- Left: CT. Right: PSMA PET, same axial level, 18F-PSMA tracer
- slice position z = -684 mm
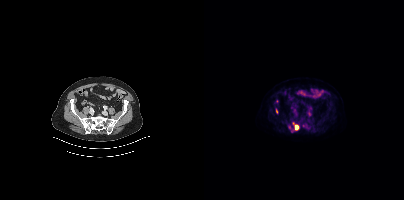
Findings: Coordinates are pixels of the whole 404×200 image, on the PET (right) panel. (showing 2 of 3 foci) PSMA-avid tumor lesion bounding box (x0,y0,x1,y1): [293,122,299,130]. Small PSMA-avid focus (2 to 4 PET voxels across) near (center x, center y): (276, 101).